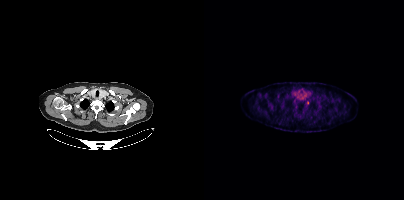
{"modality":"PSMA PET/CT","view":"axial","tracer":"[18F]PSMA-1007","image_size":[404,200],"boxes_on":"pet_panel","coord_format":"x0,y0,x1,y1","lesion_bboxes":[],"small_foci_centers":[[307,102]]}